- Paired axial CT (left) and PSMA PET (right), [18F]PSMA-1007 tracer
- PET matrix 200×200, 4.1 mm in-plane voxel size
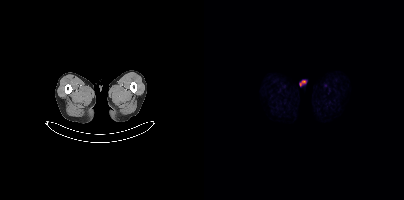
Findings: This slice has no annotated PSMA-avid lesion.